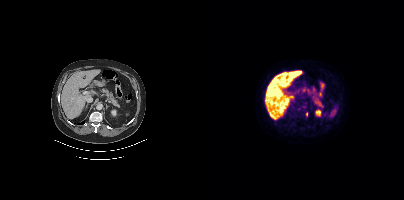
Coordinates are pixels of the whole 404×200 image, on the PET (right) panel. PSMA-avid tumor lesion bounding box (x0, y0)-(x1, y1): (306, 111)-(307, 116). Small PSMA-avid focus (2 to 4 PET voxels across) near (center x, center y): (298, 109).